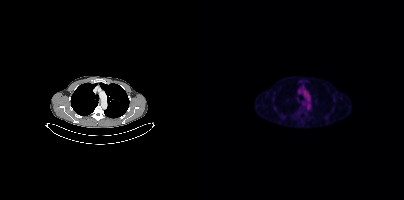
{"image_size":[404,200],"boxes_on":"pet_panel","coord_format":"x0,y0,x1,y1","psma_avid_lesions":false,"modality":"PSMA PET/CT","view":"axial","tracer":"[18F]PSMA-1007"}